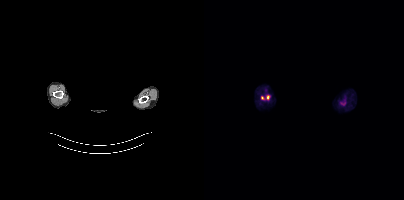
De-identified by setting a box covering the face to black before release.
Negative for PSMA-avid disease on this slice.